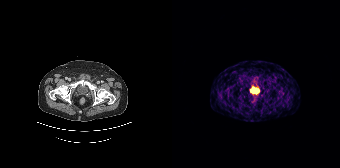
No tumor lesions annotated on this slice. Left: CT. Right: PSMA PET, same axial level, 68Ga tracer. PET matrix 168×168, 4.1 mm in-plane voxel size.